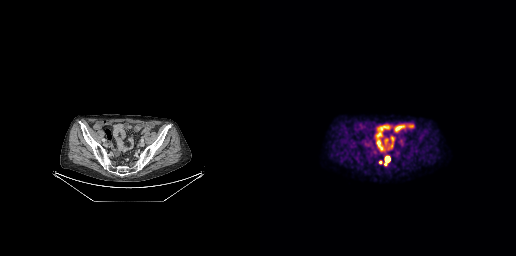
Left: CT. Right: PSMA PET, same axial level, 18F-PSMA tracer.
Coordinates are pixels of the whole 516×256 image, on the PET (right) panel. PSMA-avid tumor lesion bounding boxes:
| # | x0 | y0 | x1 | y1 |
|---|---|---|---|---|
| 1 | 385 | 156 | 390 | 164 |
Small PSMA-avid focus (2 to 4 PET voxels across) near (center x, center y): (380, 162).